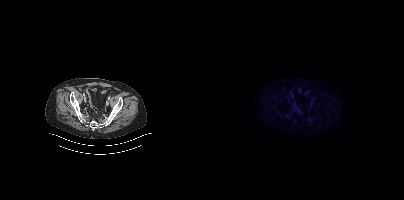
{"modality":"PSMA PET/CT","view":"axial","tracer":"18F","image_size":[404,200],"boxes_on":"pet_panel","coord_format":"x0,y0,x1,y1","psma_avid_lesions":false}